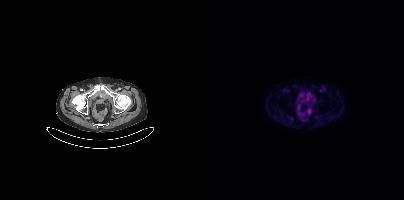
Findings: Negative for PSMA-avid disease on this slice.
Technique: Paired axial CT (left) and PSMA PET (right), 18F-PSMA tracer.